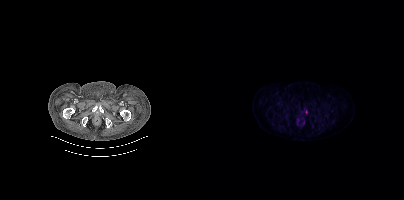
Coordinates are pixels of the whole 404×200 image, on the PET (right) panel. Small PSMA-avid focus (2 to 4 PET voxels across) near (center x, center y): (306, 111).